Left: CT. Right: PSMA PET, same axial level, 18F tracer. Acquired on Siemens Biograph 64-4R TruePoint. PET matrix 168×168, 4.1 mm in-plane voxel size.
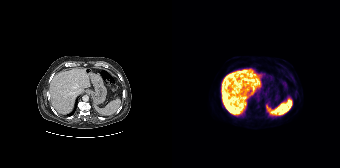
This slice has no annotated PSMA-avid lesion.